modality: PSMA PET/CT | tracer: [68Ga]Ga-PSMA-11 | view: axial | PET matrix: 256×256
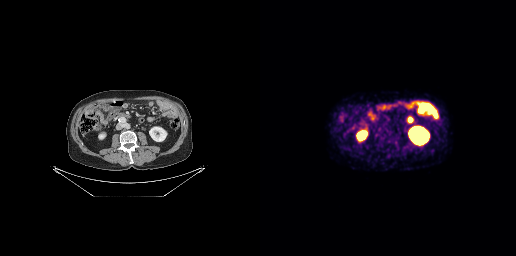
No PSMA-avid tumor lesions on this slice.